modality: PSMA PET/CT | tracer: [68Ga]Ga-PSMA-11 | view: axial | PET matrix: 256×256
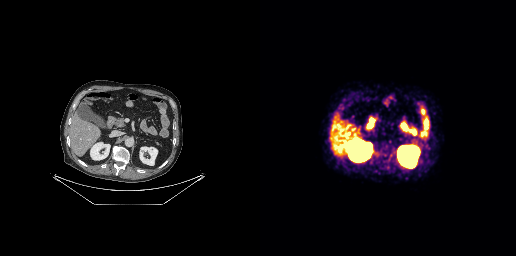
Negative for PSMA-avid disease on this slice.